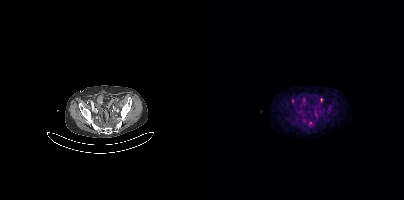
{"modality":"PSMA PET/CT","view":"axial","tracer":"18F-PSMA","image_size":[404,200],"boxes_on":"pet_panel","coord_format":"x0,y0,x1,y1","lesion_bboxes":[],"small_foci_centers":[[310,122],[321,99],[292,101]]}